modality: PSMA PET/CT | tracer: [18F]PSMA-1007 | view: axial
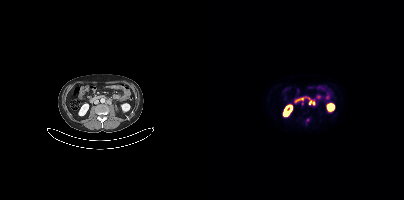
Coordinates are pixels of the whole 404×200 image, on the PET (right) panel. PSMA-avid tumor lesion bounding box (x1, y1, x2, y2): x1=309 y1=100 x2=314 y2=103. Small PSMA-avid focus (2 to 4 PET voxels across) near (center x, center y): (307, 119).